Technique: Paired axial CT (left) and PSMA PET (right), [18F]PSMA-1007 tracer.
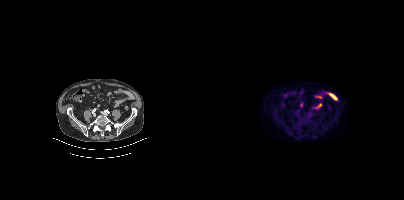
Findings: No tumor lesions annotated on this slice.